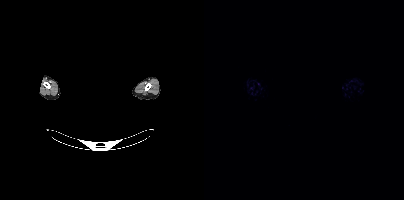
{"image_size":[404,200],"boxes_on":"pet_panel","coord_format":"x0,y0,x1,y1","psma_avid_lesions":false,"modality":"PSMA PET/CT","view":"axial","tracer":"18F-PSMA","de-identification":"head region blanked (face removed)"}